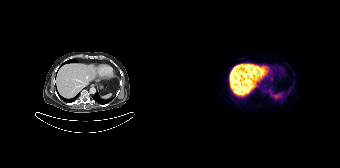
No tumor lesions annotated on this slice.